Technique: Two-panel axial: CT | PSMA PET, 18F-PSMA tracer.
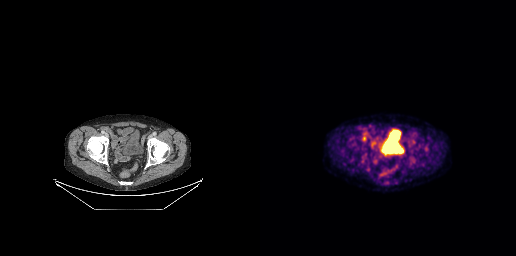
Findings: Coordinates are pixels of the whole 516×256 image, on the PET (right) panel. PSMA-avid tumor lesion bounding box (x0, y0)-(x1, y1): (362, 132)-(366, 141). Small PSMA-avid focus (2 to 4 PET voxels across) near (center x, center y): (426, 148).